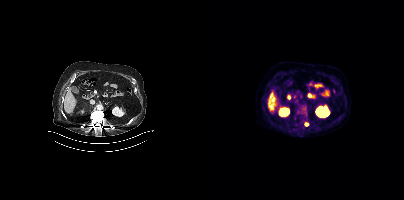
Findings: Coordinates are pixels of the whole 404×200 image, on the PET (right) panel. Small PSMA-avid focus (2 to 4 PET voxels across) near (center x, center y): (306, 124).
- Paired axial CT (left) and PSMA PET (right), [18F]PSMA-1007 tracer
- acquired on Siemens Biograph mCT Flow 20
- slice 222 of 429